Technique: Two-panel axial: CT | PSMA PET, [18F]PSMA-1007 tracer. slice position z = -1232 mm.
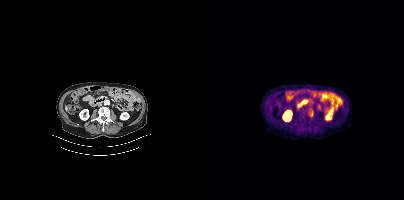
Findings: No tumor lesions annotated on this slice.